modality: PSMA PET/CT | tracer: [18F]PSMA-1007 | view: axial | redaction: privacy mask over head
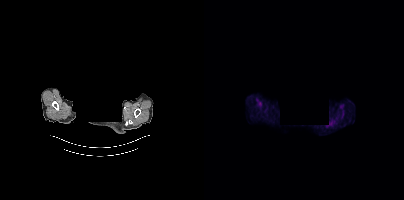
Negative for PSMA-avid disease on this slice.